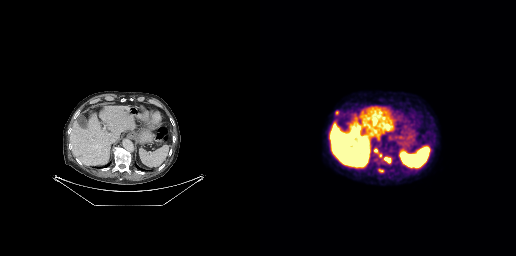
Coordinates are pixels of the whole 516×256 image, on the PET (right) panel. PSMA-avid tumor lesion bounding boxes:
| # | x0 | y0 | x1 | y1 |
|---|---|---|---|---|
| 1 | 374 | 149 | 382 | 158 |
| 2 | 384 | 157 | 391 | 163 |
| 3 | 379 | 169 | 383 | 172 |
Small PSMA-avid focus (2 to 4 PET voxels across) near (center x, center y): (337, 112).
Two-panel axial: CT | PSMA PET, 18F-PSMA tracer. Slice 161 of 263. PET matrix 256×256, 2.7 mm in-plane voxel size.